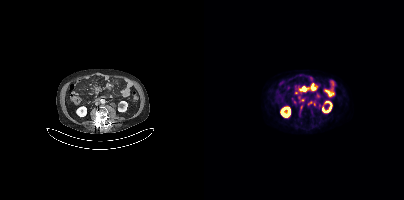
{"modality":"PSMA PET/CT","view":"axial","tracer":"18F-PSMA","image_size":[404,200],"boxes_on":"pet_panel","coord_format":"x0,y0,x1,y1","partial":true,"lesion_bboxes":[[311,85,316,90],[299,105,303,114]],"small_foci_centers":[[303,89],[296,92],[310,102],[308,104]]}